modality: PSMA PET/CT | tracer: 18F | view: axial | PET matrix: 200×200
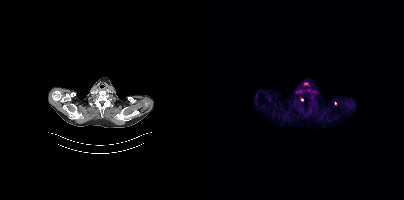
Coordinates are pixels of the whole 404×200 image, on the PET (right) panel. Small PSMA-avid foci (2 to 4 PET voxels across) near (center x, center y): (302, 99) / (335, 103).